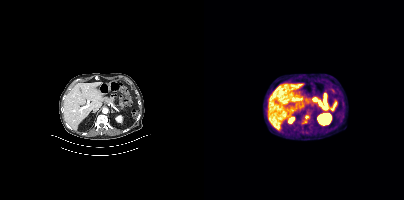
Coordinates are pixels of the whole 404×200 image, on the PET (right) panel. PSMA-avid tumor lesion bounding box (x0, y0)-(x1, y1): (305, 115)-(308, 119). Small PSMA-avid focus (2 to 4 PET voxels across) near (center x, center y): (305, 121). Left: CT. Right: PSMA PET, same axial level, 18F tracer.